Technique: Paired axial CT (left) and PSMA PET (right), [18F]PSMA-1007 tracer. acquired on Siemens Biograph mCT Flow 20.
Note: The face region was removed for patient privacy by blanking a rectangle over the head.
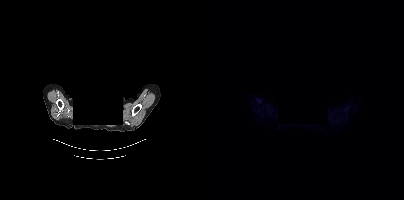
Findings: This slice has no annotated PSMA-avid lesion.